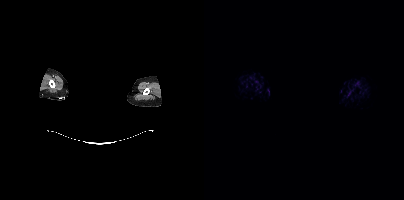
This slice has no annotated PSMA-avid lesion. Head region blanked for anonymization (face removed). Paired axial CT (left) and PSMA PET (right), [18F]PSMA-1007 tracer. Acquired on Siemens Biograph mCT Flow 20. Slice position z = -27 mm.